Left: CT. Right: PSMA PET, same axial level, [18F]PSMA-1007 tracer.
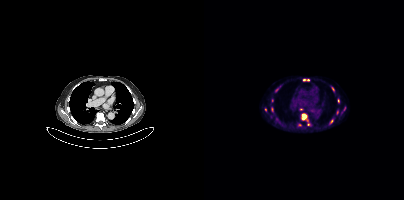
Coordinates are pixels of the whole 404×200 image, on the PET (right) panel. PSMA-avid tumor lesion bounding boxes (partial; 3 more foci not listed):
| # | x0 | y0 | x1 | y1 |
|---|---|---|---|---|
| 1 | 301 | 113 | 307 | 121 |
Small PSMA-avid foci (2 to 4 PET voxels across) near (center x, center y): (338, 100); (304, 79); (308, 79); (272, 109); (332, 88); (337, 112); (330, 123); (308, 124); (276, 90); (265, 109); (344, 108).